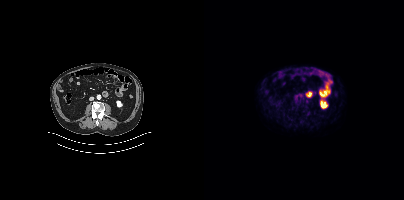
Negative for PSMA-avid disease on this slice. Left: CT. Right: PSMA PET, same axial level, 18F tracer. PET matrix 200×200, 4.1 mm in-plane voxel size.